- Paired axial CT (left) and PSMA PET (right), 18F-PSMA tracer
- slice 101 of 421
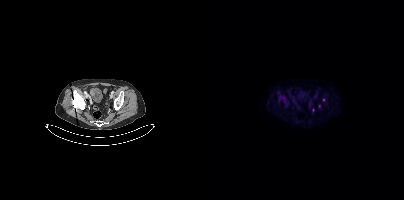
Findings: Coordinates are pixels of the whole 404×200 image, on the PET (right) panel. Small PSMA-avid foci (2 to 4 PET voxels across) near (center x, center y): (323, 99); (313, 109); (319, 105).